modality: PSMA PET/CT | tracer: 18F | view: axial
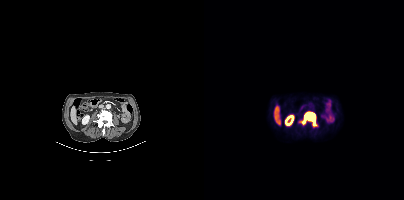
Coordinates are pixels of the whole 404×200 image, on the PET (right) panel. PSMA-avid tumor lesion bounding box (x0, y0)-(x1, y1): (298, 112)-(316, 126).